modality: PSMA PET/CT | tracer: 18F | view: axial | PET matrix: 200×200
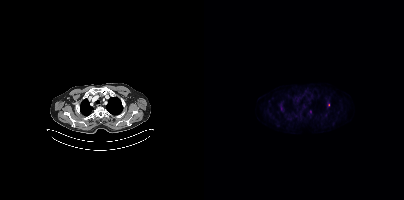
Coordinates are pixels of the whole 404×200 image, on the PET (right) panel. Small PSMA-avid foci (2 to 4 PET voxels across) near (center x, center y): (281, 108) | (328, 104).